Technique: Paired axial CT (left) and PSMA PET (right), [18F]PSMA-1007 tracer.
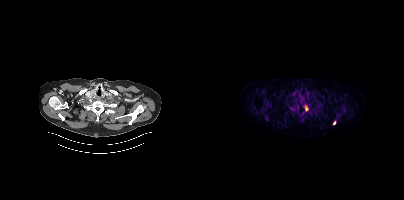
Findings: Coordinates are pixels of the whole 404×200 image, on the PET (right) panel. (showing 6 of 7 foci) PSMA-avid tumor lesion bounding boxes (x0,y0,x1,y1): [285,104,297,112]; [300,97,304,103]; [342,108,346,112]; [305,106,307,110]. Small PSMA-avid foci (2 to 4 PET voxels across) near (center x, center y): (334, 122); (321, 111).